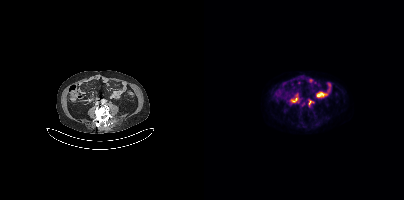
modality: PSMA PET/CT | tracer: [18F]PSMA-1007 | view: axial
Coordinates are pixels of the whole 404×200 image, on the PET (right) panel. (showing 1 of 2 foci) PSMA-avid tumor lesion bounding box (x0, y0)-(x1, y1): (309, 101)-(313, 105).